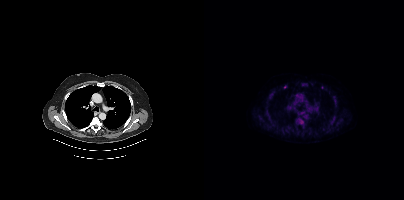
Coordinates are pixels of the whole 404×200 image, on the PET (right) panel. PSMA-avid tumor lesion bounding boxes (partial; 3 more foci not listed):
| # | x0 | y0 | x1 | y1 |
|---|---|---|---|---|
| 1 | 296 | 119 | 304 | 126 |
| 2 | 271 | 121 | 275 | 126 |
| 3 | 303 | 83 | 307 | 86 |
Small PSMA-avid foci (2 to 4 PET voxels across) near (center x, center y): (270, 95); (268, 114); (285, 86); (335, 104); (273, 89).
Two-panel axial: CT | PSMA PET, 18F-PSMA tracer. Slice position z = -875 mm. PET matrix 200×200, 4.1 mm in-plane voxel size.